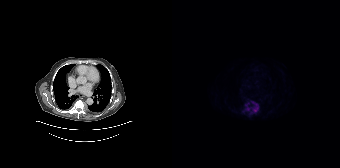
Coordinates are pixels of the whole 340×168 image, on the PET (right) panel. (showing 2 of 4 foci) PSMA-avid tumor lesion bounding box (x0,y0,x1,y1): [252,102,258,111]. Small PSMA-avid focus (2 to 4 PET voxels across) near (center x, center y): (248, 109).